modality: PSMA PET/CT | tracer: [18F]PSMA-1007 | view: axial
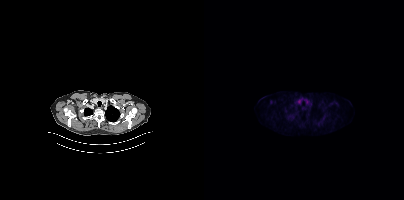
No PSMA-avid tumor lesions on this slice.